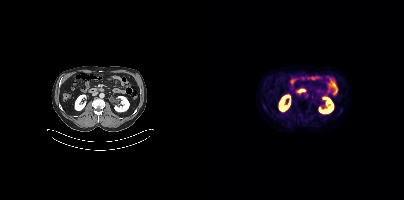
Left: CT. Right: PSMA PET, same axial level, [18F]PSMA-1007 tracer. Acquired on Siemens Biograph mCT Flow 20. PET matrix 200×200, 4.1 mm in-plane voxel size. This slice has no annotated PSMA-avid lesion.